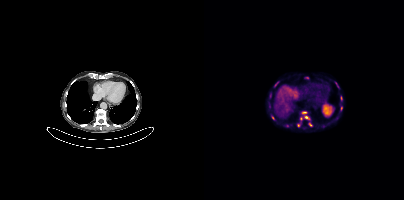
Coordinates are pixels of the whole 404×200 image, on the PET (right) panel. PSMA-avid tumor lesion bounding boxes (x0,y0,x1,y1): [304,116,309,119], [302,111,306,113], [341,96,342,100]. Small PSMA-avid foci (2 to 4 PET voxels across) near (center x, center y): (273, 117), (310, 124), (301, 118), (341, 108), (298, 125), (275, 84).